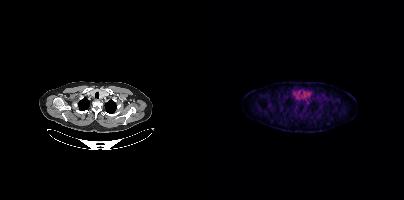
Coordinates are pixels of the whole 404×200 image, on the PET (right) panel. Small PSMA-avid focus (2 to 4 PET voxels across) near (center x, center y): (307, 102). Two-panel axial: CT | PSMA PET, 18F-PSMA tracer. Slice position z = -191 mm. PET matrix 200×200, 4.1 mm in-plane voxel size.